modality: PSMA PET/CT | tracer: 18F-PSMA | view: axial
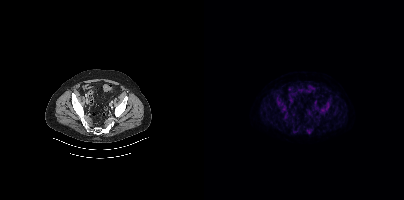
Coordinates are pixels of the whole 404×200 image, on the PET (right) panel. PSMA-avid tumor lesion bounding boxes (x1, y1, x2, y2): x1=280 y1=107 x2=288 y2=117; x1=276 y1=96 x2=281 y2=104; x1=320 y1=108 x2=325 y2=114; x1=307 y1=128 x2=312 y2=133; x1=326 y1=102 x2=330 y2=105.